modality: PSMA PET/CT | tracer: [18F]PSMA-1007 | view: axial | PET matrix: 200×200
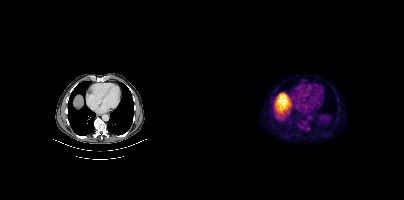
Coordinates are pixels of the whole 404×200 image, on the PET (right) panel. Small PSMA-avid focus (2 to 4 PET voxels across) near (center x, center y): (308, 128).